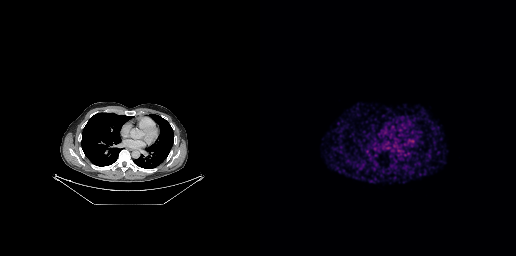
{"modality":"PSMA PET/CT","view":"axial","tracer":"68Ga-PSMA","image_size":[516,256],"boxes_on":"pet_panel","coord_format":"x0,y0,x1,y1","psma_avid_lesions":false}